Technique: Two-panel axial: CT | PSMA PET, 18F tracer. slice 226 of 395.
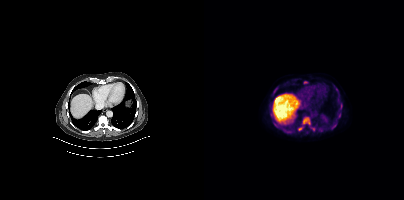
Findings: Coordinates are pixels of the whole 404×200 image, on the PET (right) panel. (showing 8 of 9 foci) PSMA-avid tumor lesion bounding boxes (x0,y0,x1,y1): [303,117,310,124], [331,123,336,129], [311,127,315,131], [272,88,277,95], [338,112,340,117], [298,127,302,130]. Small PSMA-avid foci (2 to 4 PET voxels across) near (center x, center y): (341, 104), (286, 132).